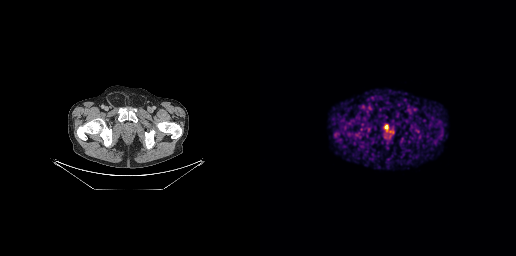
Paired axial CT (left) and PSMA PET (right), 68Ga tracer. Acquired on GE Discovery 690. Coordinates are pixels of the whole 516×256 image, on the PET (right) panel. Small PSMA-avid focus (2 to 4 PET voxels across) near (center x, center y): (386, 126).